Technique: Two-panel axial: CT | PSMA PET, 18F tracer.
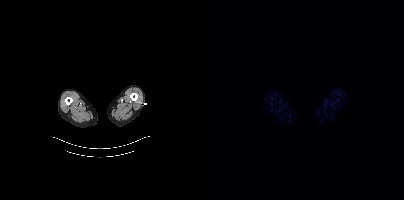
Findings: Negative for PSMA-avid disease on this slice.